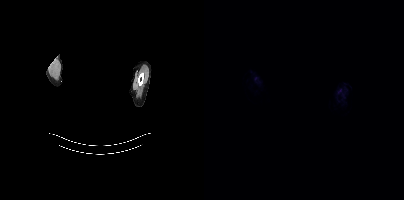
deidentification: rectangular block over head set to black | modality: PSMA PET/CT | tracer: 18F | view: axial | PET matrix: 200×200
This slice has no annotated PSMA-avid lesion.